Left: CT. Right: PSMA PET, same axial level, [18F]PSMA-1007 tracer. Slice 111 of 427.
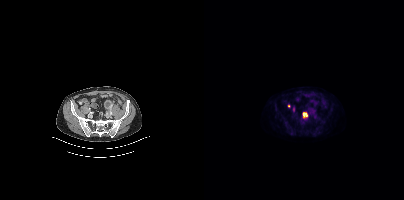
Coordinates are pixels of the whole 404×200 image, on the PET (right) panel. PSMA-avid tumor lesion bounding boxes:
| # | x0 | y0 | x1 | y1 |
|---|---|---|---|---|
| 1 | 303 | 112 | 307 | 117 |
Small PSMA-avid focus (2 to 4 PET voxels across) near (center x, center y): (288, 105).